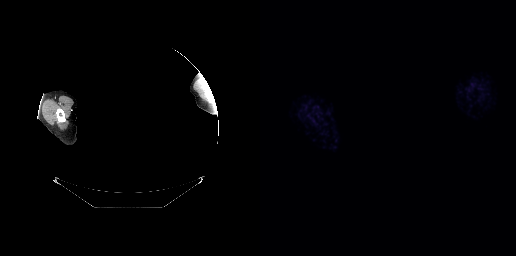
No tumor lesions annotated on this slice.
modality: PSMA PET/CT | tracer: 68Ga | view: axial | PET matrix: 256×256 | redaction: head region blanked (face removed)